Paired axial CT (left) and PSMA PET (right), [18F]PSMA-1007 tracer. Acquired on Siemens Biograph 64-4R TruePoint. Slice 142 of 165. PET matrix 168×168, 4.1 mm in-plane voxel size. Face de-identified by blanking a block of the head.
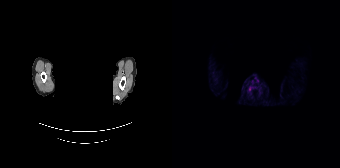
Coordinates are pixels of the whole 340×168 image, on the PET (right) panel. Small PSMA-avid focus (2 to 4 PET voxels across) near (center x, center y): (249, 88).